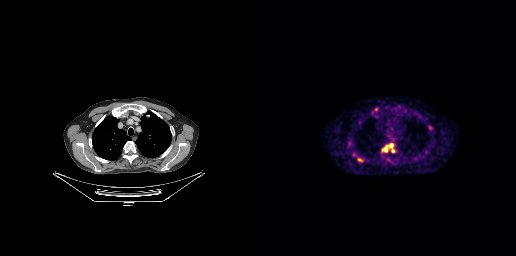
modality: PSMA PET/CT | tracer: 68Ga | view: axial | PET matrix: 256×256
Coordinates are pixels of the whole 516×256 image, on the PET (right) panel. PSMA-avid tumor lesion bounding boxes (x0,y0,x1,y1): [387,143,394,151]; [357,157,363,162]. Small PSMA-avid foci (2 to 4 PET voxels across) near (center x, center y): (375, 108); (385, 149).